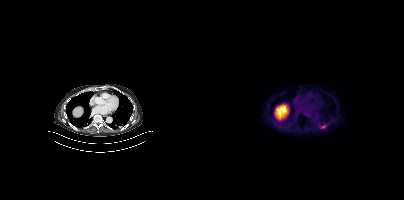
Findings: Coordinates are pixels of the whole 404×200 image, on the PET (right) panel. PSMA-avid tumor lesion bounding box (x0,y0,x1,y1): [320,125,326,128].
- Two-panel axial: CT | PSMA PET, [18F]PSMA-1007 tracer
- PET matrix 200×200, 4.1 mm in-plane voxel size